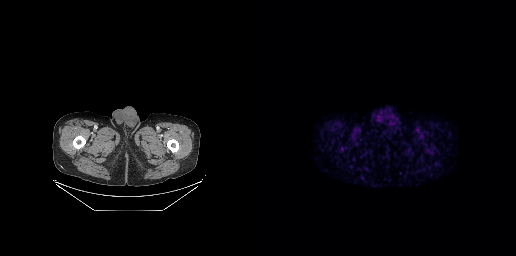
Negative for PSMA-avid disease on this slice. Left: CT. Right: PSMA PET, same axial level, [68Ga]Ga-PSMA-11 tracer. Acquired on GE Discovery 690. PET matrix 256×256, 2.7 mm in-plane voxel size.